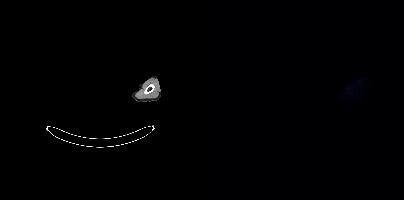
The head region is masked for de-identification. Paired axial CT (left) and PSMA PET (right), [18F]PSMA-1007 tracer. PET matrix 200×200, 4.1 mm in-plane voxel size. Negative for PSMA-avid disease on this slice.